Left: CT. Right: PSMA PET, same axial level, 18F tracer. Slice position z = -1450 mm.
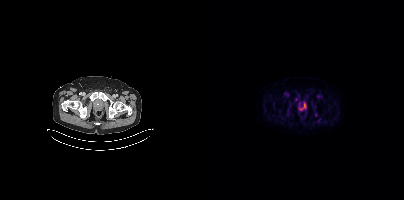
Only PSMA-avid lesion pieces thinner than 2 PET voxels on this slice (not listed).